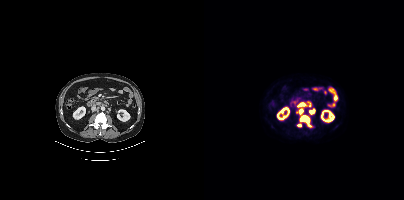
{"image_size":[404,200],"boxes_on":"pet_panel","coord_format":"x0,y0,x1,y1","lesion_bboxes":[[300,115,310,126],[309,109,315,114],[298,103,304,106],[299,109,303,113]],"small_foci_centers":[[299,125],[309,104]],"modality":"PSMA PET/CT","view":"axial","tracer":"18F"}